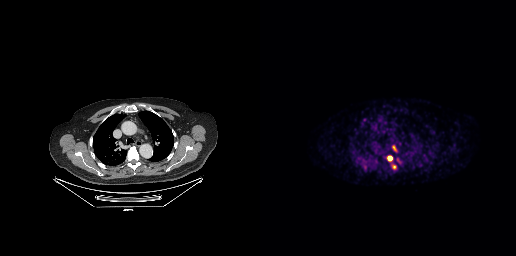
Technique: Left: CT. Right: PSMA PET, same axial level, [68Ga]Ga-PSMA-11 tracer. slice position z = -395 mm.
Findings: Coordinates are pixels of the whole 516×256 image, on the PET (right) panel. (showing 2 of 3 foci) PSMA-avid tumor lesion bounding boxes (x1, y1, x2, y2): x1=387 y1=156 x2=392 y2=160 / x1=392 y1=164 x2=396 y2=169.